Paired axial CT (left) and PSMA PET (right), 18F tracer. Slice position z = -801 mm. PET matrix 200×200, 4.1 mm in-plane voxel size.
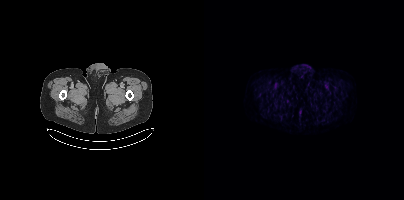
Negative for PSMA-avid disease on this slice.